- Two-panel axial: CT | PSMA PET, 18F-PSMA tracer
- acquired on Siemens Biograph mCT Flow 20
- PET matrix 200×200, 4.1 mm in-plane voxel size
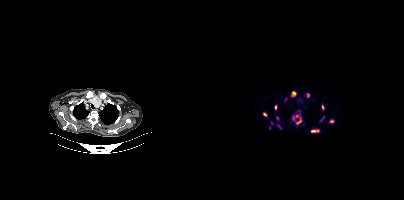
Findings: Coordinates are pixels of the whole 404×200 image, on the PET (right) panel. (showing 13 of 15 foci) PSMA-avid tumor lesion bounding boxes (x1, y1, x2, y2): x1=292 y1=114 x2=301 y2=124 | x1=311 y1=129 x2=319 y2=132 | x1=291 y1=91 x2=296 y2=96 | x1=329 y1=119 x2=334 y2=123 | x1=321 y1=104 x2=324 y2=110 | x1=263 y1=112 x2=267 y2=116 | x1=274 y1=105 x2=277 y2=109 | x1=320 y1=116 x2=324 y2=122. Small PSMA-avid foci (2 to 4 PET voxels across) near (center x, center y): (308, 95) | (277, 117) | (271, 123) | (279, 126) | (269, 127).